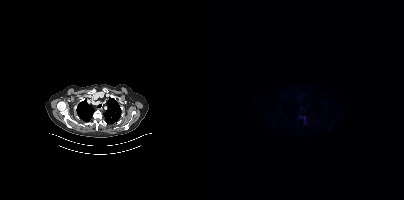
Technique: Two-panel axial: CT | PSMA PET, 18F tracer. slice 320 of 395.
Findings: Coordinates are pixels of the whole 404×200 image, on the PET (right) panel. (showing 1 of 2 foci) Small PSMA-avid focus (2 to 4 PET voxels across) near (center x, center y): (304, 118).